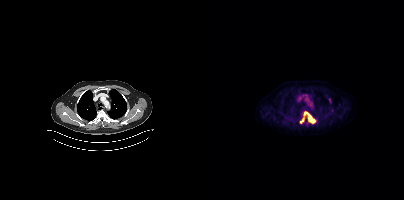
Technique: Paired axial CT (left) and PSMA PET (right), 18F tracer. PET matrix 200×200, 4.1 mm in-plane voxel size.
Findings: Coordinates are pixels of the whole 404×200 image, on the PET (right) panel. PSMA-avid tumor lesion bounding boxes (x0,y0,x1,y1): [303,111,315,123], [300,118,303,123]. Small PSMA-avid foci (2 to 4 PET voxels across) near (center x, center y): (329, 100), (332, 110).